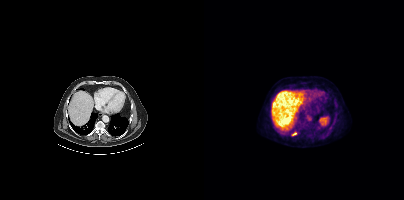
{"modality":"PSMA PET/CT","view":"axial","tracer":"18F-PSMA","image_size":[404,200],"boxes_on":"pet_panel","coord_format":"x0,y0,x1,y1","lesion_bboxes":[[292,132,296,135]]}